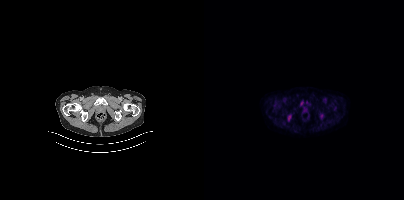
{"modality":"PSMA PET/CT","view":"axial","tracer":"18F-PSMA","image_size":[404,200],"boxes_on":"pet_panel","coord_format":"x0,y0,x1,y1","psma_avid_lesions":false}